Two-panel axial: CT | PSMA PET, 18F-PSMA tracer. Slice 60 of 427. PET matrix 200×200, 4.1 mm in-plane voxel size.
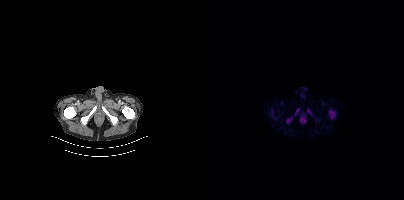
Coordinates are pixels of the whole 404×200 image, on the PET (right) panel. PSMA-avid tumor lesion bounding boxes (x0,y0,x1,y1): [329,109,335,118], [286,117,292,123], [295,109,299,115]. Small PSMA-avid focus (2 to 4 PET voxels across) near (center x, center y): (311, 114).